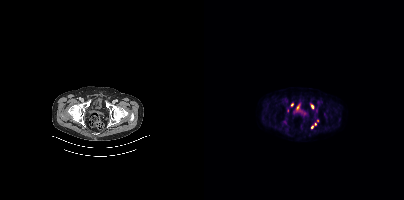
Findings: Coordinates are pixels of the whole 404×200 image, on the PET (right) panel. (showing 4 of 5 foci) Small PSMA-avid foci (2 to 4 PET voxels across) near (center x, center y): (312, 105) | (292, 104) | (312, 127) | (315, 124).
- Left: CT. Right: PSMA PET, same axial level, [18F]PSMA-1007 tracer
- acquired on Siemens Biograph mCT Flow 20
- slice 72 of 413
- PET matrix 200×200, 4.1 mm in-plane voxel size